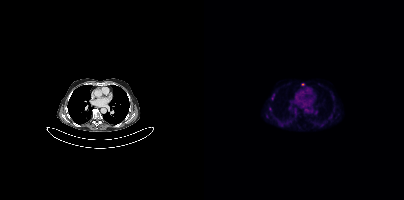
- Paired axial CT (left) and PSMA PET (right), 18F tracer
- acquired on Siemens Biograph mCT Flow 20
Findings: Coordinates are pixels of the whole 404×200 image, on the PET (right) panel. Small PSMA-avid focus (2 to 4 PET voxels across) near (center x, center y): (303, 84).